- Two-panel axial: CT | PSMA PET, 18F-PSMA tracer
- slice 113 of 383
- PET matrix 200×200, 4.1 mm in-plane voxel size
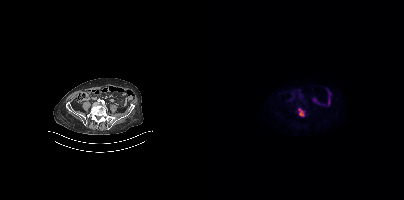
Findings: Coordinates are pixels of the whole 404×200 image, on the PET (right) panel. PSMA-avid tumor lesion bounding box (x0,y0,x1,y1): [298,108,304,116].